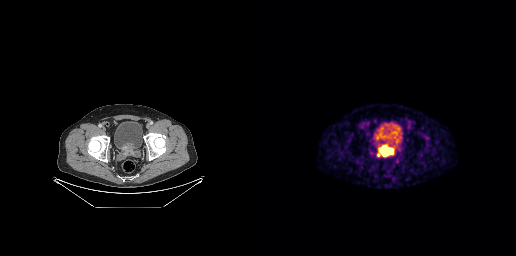
Coordinates are pixels of the whole 516×256 image, on the PET (right) panel. PSMA-avid tumor lesion bounding box (x1, y1, x2, y2): x1=379 y1=145 x2=393 y2=156. Small PSMA-avid focus (2 to 4 PET voxels across) near (center x, center y): (378, 154).